Technique: Paired axial CT (left) and PSMA PET (right), 68Ga tracer.
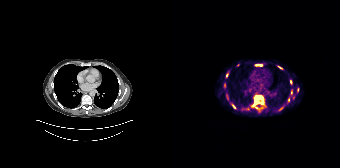
Findings: Coordinates are pixels of the whole 340×168 image, on the PET (right) panel. (showing 11 of 14 foci) PSMA-avid tumor lesion bounding boxes (x1, y1, x2, y2): x1=252 y1=95 x2=264 y2=108 | x1=278 y1=106 x2=283 y2=111 | x1=255 y1=64 x2=262 y2=66 | x1=232 y1=104 x2=235 y2=108 | x1=226 y1=95 x2=228 y2=99 | x1=288 y1=98 x2=289 y2=102. Small PSMA-avid foci (2 to 4 PET voxels across) near (center x, center y): (224, 85) | (279, 67) | (226, 75) | (291, 92) | (290, 82).